Paired axial CT (left) and PSMA PET (right), [18F]PSMA-1007 tracer. Slice position z = -874 mm. PET matrix 200×200, 4.1 mm in-plane voxel size.
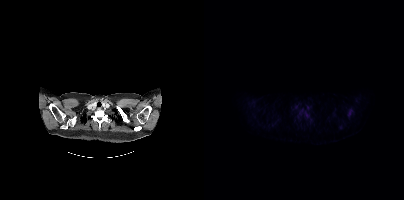
Coordinates are pixels of the whole 404×200 image, on the PET (right) panel. (showing 1 of 2 foci) Small PSMA-avid focus (2 to 4 PET voxels across) near (center x, center y): (307, 115).